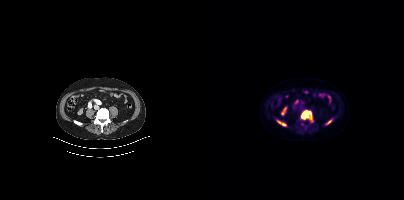
Technique: Paired axial CT (left) and PSMA PET (right), 18F-PSMA tracer. acquired on Siemens Biograph mCT Flow 20. slice position z = -1379 mm. PET matrix 200×200, 4.1 mm in-plane voxel size.
Findings: Coordinates are pixels of the whole 404×200 image, on the PET (right) panel. (showing 3 of 4 foci) PSMA-avid tumor lesion bounding boxes (x0,y0,x1,y1): [301,110,312,119]; [277,120,286,126]. Small PSMA-avid focus (2 to 4 PET voxels across) near (center x, center y): (329, 121).